Left: CT. Right: PSMA PET, same axial level, 18F-PSMA tracer. Acquired on GE Discovery 690. PET matrix 256×256, 2.7 mm in-plane voxel size.
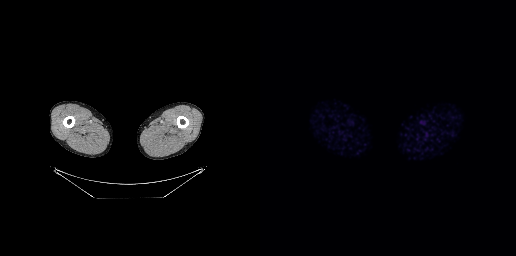
No tumor lesions annotated on this slice.